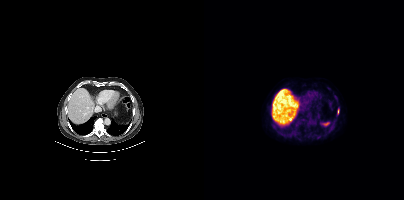
modality: PSMA PET/CT | tracer: 18F | view: axial | PET matrix: 200×200
Coordinates are pixels of the whole 404×200 image, on the PET (right) panel. PSMA-avid tumor lesion bounding box (x0, y0)-(x1, y1): (338, 109)-(339, 113).